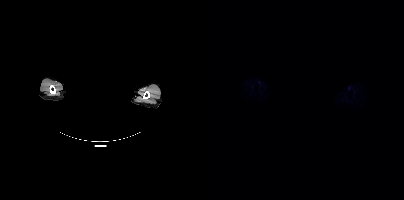
Technique: Left: CT. Right: PSMA PET, same axial level, 18F-PSMA tracer. PET matrix 200×200, 4.1 mm in-plane voxel size.
Note: Any black rectangle over the head is a privacy mask, not anatomy.
Findings: Negative for PSMA-avid disease on this slice.